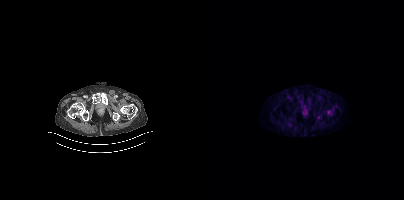
Left: CT. Right: PSMA PET, same axial level, [18F]PSMA-1007 tracer. Acquired on Siemens Biograph mCT Flow 20. Coordinates are pixels of the whole 404×200 image, on the PET (right) panel. Small PSMA-avid focus (2 to 4 PET voxels across) near (center x, center y): (318, 117).